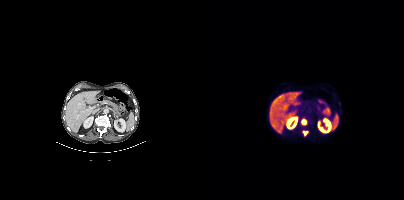
Coordinates are pixels of the whole 404×200 image, on the PET (right) panel. (showing 2 of 3 foci) PSMA-avid tumor lesion bounding boxes (x0,y0,x1,y1): [302,120,306,124] [302,131,307,134].